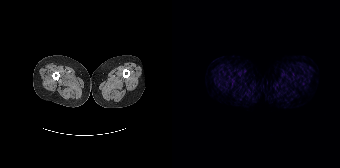
modality: PSMA PET/CT | tracer: [68Ga]Ga-PSMA-11 | view: axial | PET matrix: 168×168
No tumor lesions annotated on this slice.